Technique: Paired axial CT (left) and PSMA PET (right), [68Ga]Ga-PSMA-11 tracer. slice 54 of 165. PET matrix 168×168, 4.1 mm in-plane voxel size.
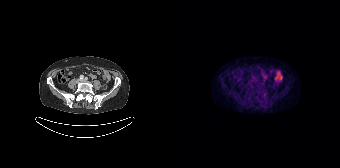
Findings: No PSMA-avid tumor lesions on this slice.